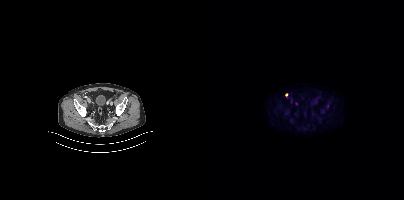
{"modality":"PSMA PET/CT","view":"axial","tracer":"18F-PSMA","image_size":[404,200],"boxes_on":"pet_panel","coord_format":"x0,y0,x1,y1","lesion_bboxes":[],"small_foci_centers":[[327,106]]}